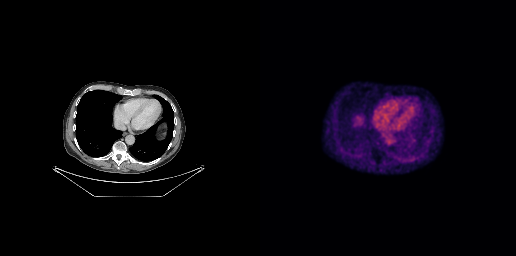
- Two-panel axial: CT | PSMA PET, 18F tracer
- PET matrix 256×256, 2.7 mm in-plane voxel size
Findings: Negative for PSMA-avid disease on this slice.